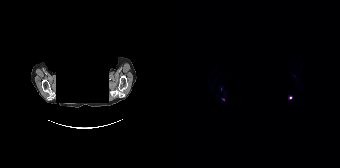
Paired axial CT (left) and PSMA PET (right), 18F tracer. Slice position z = -635 mm. PET matrix 168×168, 4.1 mm in-plane voxel size. Any black rectangle over the head is a privacy mask, not anatomy.
Coordinates are pixels of the whole 340×168 image, on the PET (right) panel. PSMA-avid tumor lesion bounding boxes (partial; 1 more focus not listed):
| # | x0 | y0 | x1 | y1 |
|---|---|---|---|---|
| 1 | 288 | 96 | 292 | 99 |
Small PSMA-avid focus (2 to 4 PET voxels across) near (center x, center y): (223, 99).